- Two-panel axial: CT | PSMA PET, [18F]PSMA-1007 tracer
- slice 307 of 381
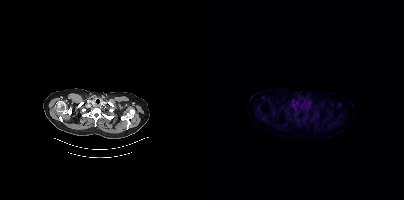
Findings: This slice has no annotated PSMA-avid lesion.